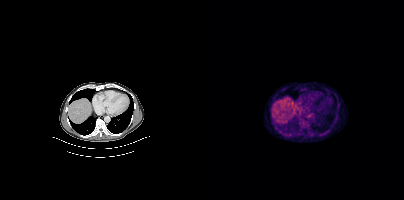
modality: PSMA PET/CT | tracer: [18F]PSMA-1007 | view: axial | PET matrix: 200×200
Coordinates are pixels of the whole 404×200 image, on the PET (right) panel. PSMA-avid tumor lesion bounding boxes (x1, y1, x2, y2): x1=321 y1=131 x2=326 y2=136 / x1=285 y1=133 x2=289 y2=137. Small PSMA-avid focus (2 to 4 PET voxels across) near (center x, center y): (300, 120).